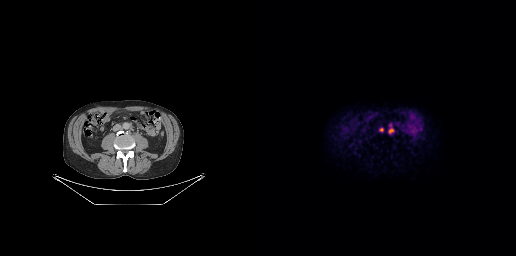
Two-panel axial: CT | PSMA PET, 18F-PSMA tracer. Acquired on GE Discovery 690. Coordinates are pixels of the whole 516×256 image, on the PET (right) panel. PSMA-avid tumor lesion bounding box (x0,y0,x1,y1): [388,128,393,133]. Small PSMA-avid focus (2 to 4 PET voxels across) near (center x, center y): (381, 129).